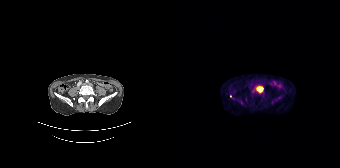
Coordinates are pixels of the whole 340×168 image, on the PET (right) panel. PSMA-avid tumor lesion bounding box (x1, y1, x2, y2): x1=256 y1=87 x2=262 y2=91. Small PSMA-avid foci (2 to 4 PET voxels across) near (center x, center y): (240, 101) / (230, 96). Paired axial CT (left) and PSMA PET (right), [68Ga]Ga-PSMA-11 tracer. Acquired on Siemens Biograph 64-4R TruePoint.